Technique: Two-panel axial: CT | PSMA PET, [68Ga]Ga-PSMA-11 tracer. acquired on GE Discovery 690. slice position z = -746 mm. PET matrix 256×256, 2.7 mm in-plane voxel size.
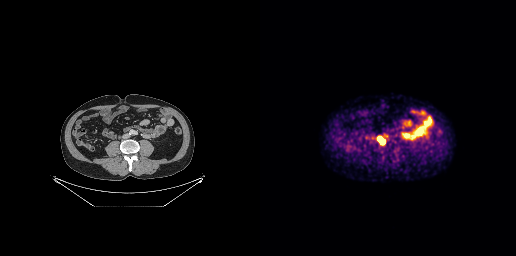
Findings: Coordinates are pixels of the whole 516×256 image, on the PET (right) panel. (showing 1 of 2 foci) PSMA-avid tumor lesion bounding box (x0, y0)-(x1, y1): (377, 135)-(385, 145).